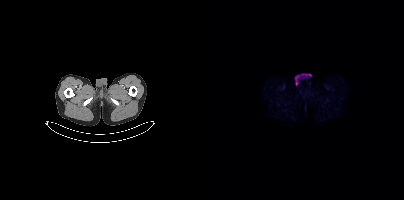
{"modality":"PSMA PET/CT","view":"axial","tracer":"18F","image_size":[404,200],"boxes_on":"pet_panel","coord_format":"x0,y0,x1,y1","psma_avid_lesions":false}